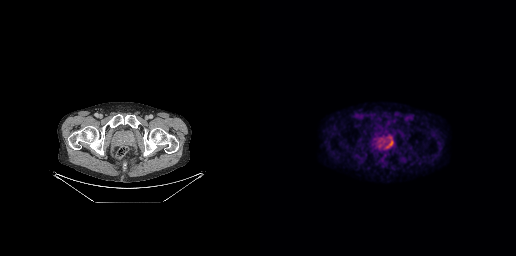
Coordinates are pixels of the whole 516×256 image, on the PET (right) panel. PSMA-avid tumor lesion bounding box (x0,y0,x1,y1): [386,137,393,147].
modality: PSMA PET/CT | tracer: 18F-PSMA | view: axial | PET matrix: 256×256